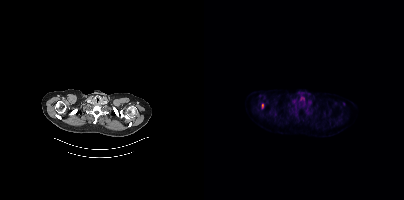
modality: PSMA PET/CT | tracer: 18F-PSMA | view: axial
Coordinates are pixels of the whole 404×200 image, on the PET (right) panel. PSMA-avid tumor lesion bounding box (x0, y0)-(x1, y1): (262, 104)-(263, 108).